Paired axial CT (left) and PSMA PET (right), [18F]PSMA-1007 tracer. Acquired on Siemens Biograph mCT Flow 20. An anonymization step blacked out a rectangle in this scan.
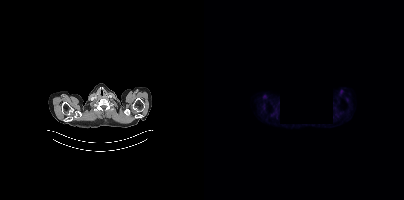
Negative for PSMA-avid disease on this slice.